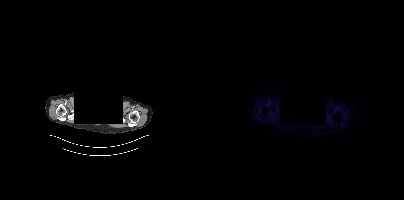
De-identified by setting a box covering the face to black before release.
No PSMA-avid tumor lesions on this slice.